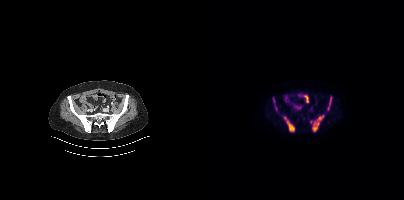
Coordinates are pixels of the whole 404×200 image, on the PET (right) panel. (showing 5 of 8 foci) PSMA-avid tumor lesion bounding boxes (x0, y0)-(x1, y1): (312, 116)-(323, 131) / (284, 117)-(294, 131) / (329, 97)-(331, 104). Small PSMA-avid foci (2 to 4 PET voxels across) near (center x, center y): (328, 108) / (310, 121).